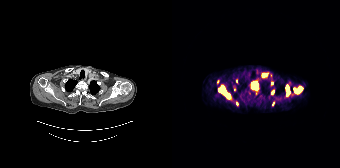
Coordinates are pixels of the whole 340×168 image, on the PET (right) panel. (showing 10 of 14 foci) PSMA-avid tumor lesion bounding boxes (x1, y1, x2, y2): x1=219 y1=86 x2=230 y2=97 / x1=294 y1=87 x2=302 y2=93 / x1=253 y1=85 x2=258 y2=89 / x1=286 y1=85 x2=289 y2=90 / x1=262 y1=73 x2=267 y2=76. Small PSMA-avid foci (2 to 4 PET voxels across) near (center x, center y): (273, 92) / (288, 93) / (236, 81) / (255, 83) / (217, 81).